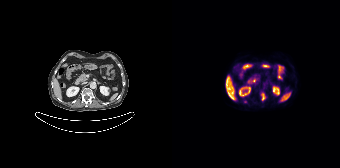
{"image_size":[340,168],"boxes_on":"pet_panel","coord_format":"x0,y0,x1,y1","lesion_bboxes":[[261,93,265,100]],"small_foci_centers":[[245,101]],"modality":"PSMA PET/CT","view":"axial","tracer":"18F"}